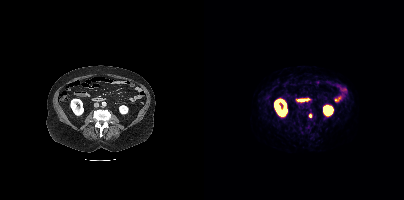
Coordinates are pixels of the whole 404×200 image, on the PET (right) panel. Small PSMA-avid focus (2 to 4 PET voxels across) near (center x, center y): (310, 115).
modality: PSMA PET/CT | tracer: 68Ga-PSMA | view: axial | PET matrix: 200×200